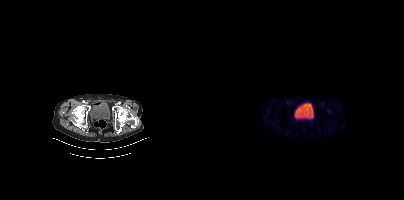
No PSMA-avid tumor lesions on this slice.
modality: PSMA PET/CT | tracer: 68Ga | view: axial | PET matrix: 200×200